- Paired axial CT (left) and PSMA PET (right), 18F-PSMA tracer
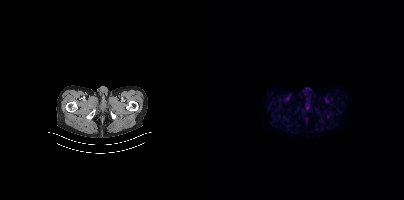
Findings: This slice has no annotated PSMA-avid lesion.